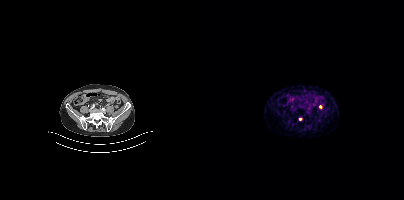
Coordinates are pixels of the whole 404×200 image, on the PET (right) panel. Small PSMA-avid foci (2 to 4 PET voxels across) near (center x, center y): (300, 119); (320, 106).